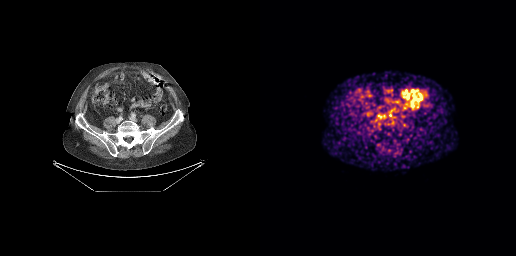
Paired axial CT (left) and PSMA PET (right), 68Ga tracer. PET matrix 256×256, 2.7 mm in-plane voxel size. Negative for PSMA-avid disease on this slice.